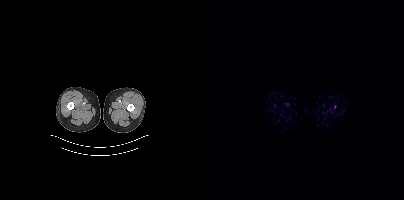
Findings: This slice has no annotated PSMA-avid lesion.
- Two-panel axial: CT | PSMA PET, 18F tracer
- PET matrix 200×200, 4.1 mm in-plane voxel size